Technique: Left: CT. Right: PSMA PET, same axial level, [18F]PSMA-1007 tracer. acquired on Siemens Biograph mCT Flow 20. slice 209 of 423. PET matrix 200×200, 4.1 mm in-plane voxel size.
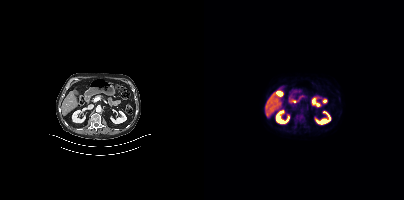
Findings: This slice has no annotated PSMA-avid lesion.